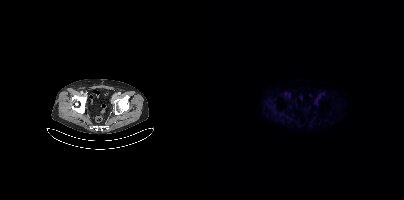
No PSMA-avid tumor lesions on this slice.